deidentification: head region blacked out before release | modality: PSMA PET/CT | tracer: 18F | view: axial | PET matrix: 256×256
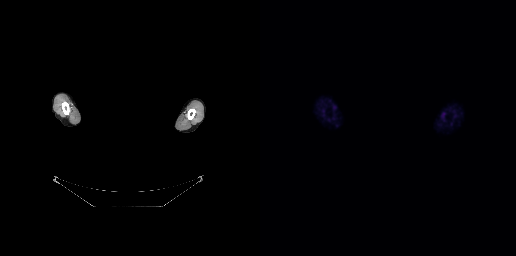
No tumor lesions annotated on this slice.